- Paired axial CT (left) and PSMA PET (right), 68Ga-PSMA tracer
- acquired on Siemens Biograph 64-4R TruePoint
- PET matrix 168×168, 4.1 mm in-plane voxel size
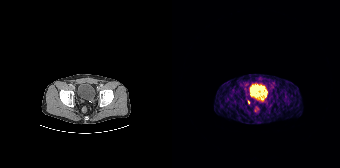
Findings: Coordinates are pixels of the whole 340×168 image, on the PET (right) panel. Small PSMA-avid focus (2 to 4 PET voxels across) near (center x, center y): (248, 102).